Technique: Paired axial CT (left) and PSMA PET (right), 68Ga-PSMA tracer. PET matrix 256×256, 2.7 mm in-plane voxel size.
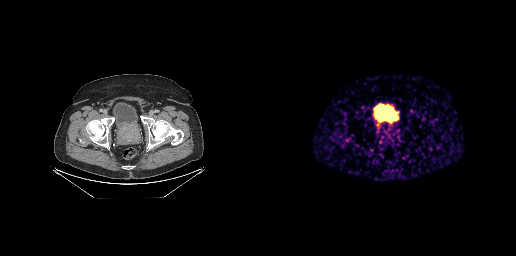
Findings: Coordinates are pixels of the whole 516×256 image, on the PET (right) panel. (showing 2 of 3 foci) PSMA-avid tumor lesion bounding boxes (x0,y0,x1,y1): [384,131,389,138] [381,136,384,141].